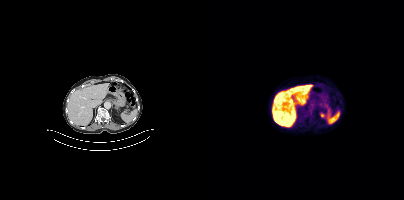
{"modality":"PSMA PET/CT","view":"axial","tracer":"[18F]PSMA-1007","image_size":[404,200],"boxes_on":"pet_panel","coord_format":"x0,y0,x1,y1","psma_avid_lesions":false}